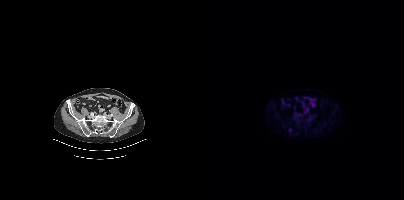
modality: PSMA PET/CT | tracer: 18F-PSMA | view: axial
Coordinates are pixels of the whole 404×200 image, on the PET (right) panel. Small PSMA-avid focus (2 to 4 PET voxels across) near (center x, center y): (290, 129).